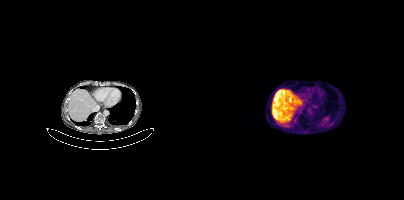
No tumor lesions annotated on this slice.
modality: PSMA PET/CT | tracer: 68Ga-PSMA | view: axial | PET matrix: 200×200